modality: PSMA PET/CT | tracer: [18F]PSMA-1007 | view: axial | PET matrix: 200×200
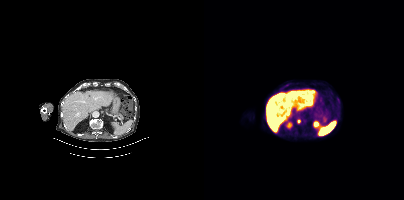
Coordinates are pixels of the whole 404×200 image, on the PET (right) panel. PSMA-avid tumor lesion bounding box (x0,y0,x1,y1): [297,119,300,123].